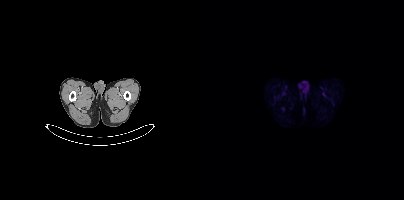
Negative for PSMA-avid disease on this slice. Paired axial CT (left) and PSMA PET (right), 18F tracer. Slice 26 of 393. PET matrix 200×200, 4.1 mm in-plane voxel size.